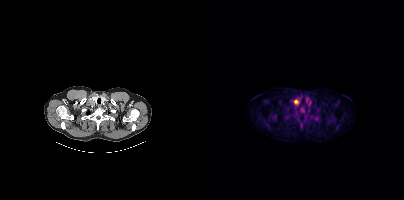
Findings: Coordinates are pixels of the whole 404×200 image, on the PET (right) panel. PSMA-avid tumor lesion bounding box (x1, y1, x2, y2): x1=294 y1=100 x2=298 y2=104.
Technique: Two-panel axial: CT | PSMA PET, 18F tracer. acquired on Siemens Biograph mCT Flow 20. PET matrix 200×200, 4.1 mm in-plane voxel size.